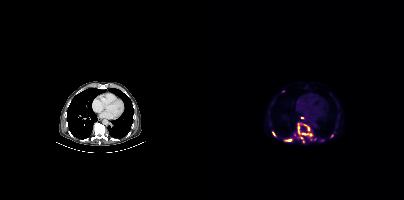
Coordinates are pixels of the whole 404×200 image, on the PET (right) panel. (showing 10 of 12 foci) PSMA-avid tumor lesion bounding boxes (x0,y0,x1,y1): [297,123,309,138] [285,139,291,141] [307,133,312,135]. Small PSMA-avid foci (2 to 4 PET voxels across) near (center x, center y): (274, 133) (283, 91) (294, 135) (332, 136) (314, 139) (302, 117) (303, 141).